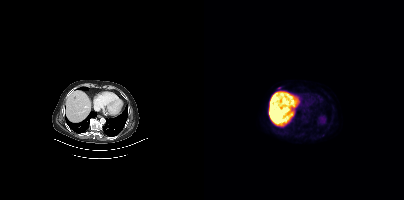
Technique: Two-panel axial: CT | PSMA PET, 18F tracer. acquired on Siemens Biograph mCT Flow 20. PET matrix 200×200, 4.1 mm in-plane voxel size.
Findings: Coordinates are pixels of the whole 404×200 image, on the PET (right) panel. (showing 1 of 2 foci) Small PSMA-avid focus (2 to 4 PET voxels across) near (center x, center y): (279, 87).